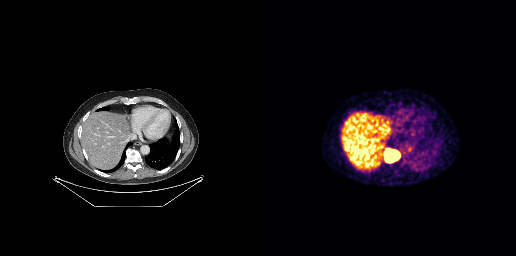
Findings: Coordinates are pixels of the whole 516×256 image, on the PET (right) panel. PSMA-avid tumor lesion bounding box (x0,y0,x1,y1): [384,148,400,163].
- Two-panel axial: CT | PSMA PET, 68Ga tracer
- PET matrix 256×256, 2.7 mm in-plane voxel size